Technique: Paired axial CT (left) and PSMA PET (right), 18F-PSMA tracer. PET matrix 200×200, 4.1 mm in-plane voxel size.
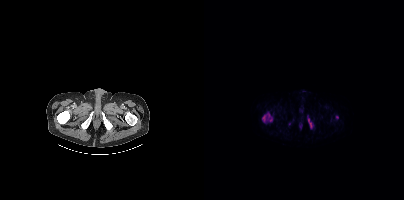
Findings: Coordinates are pixels of the whole 404×200 image, on the PET (right) panel. PSMA-avid tumor lesion bounding boxes (x0,y0,x1,y1): [262,114,269,122] [308,119,312,127]. Small PSMA-avid focus (2 to 4 PET voxels across) near (center x, center y): (337, 117).